Left: CT. Right: PSMA PET, same axial level, 18F tracer. Slice position z = -879 mm.
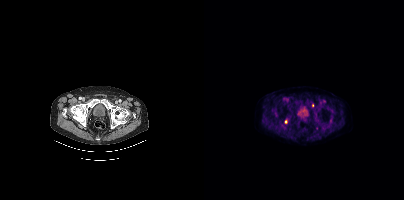
Coordinates are pixels of the whole 404×200 image, on the PET (right) panel. Small PSMA-avid foci (2 to 4 PET voxels across) near (center x, center y): (286, 121), (312, 105).